- Two-panel axial: CT | PSMA PET, 68Ga tracer
- slice position z = 849 mm
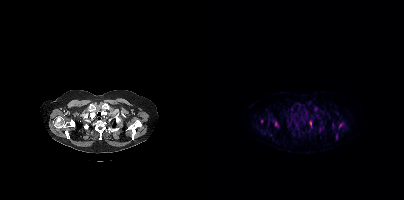
Findings: Coordinates are pixels of the whole 404×200 image, on the PET (right) panel. (showing 3 of 5 foci) Small PSMA-avid foci (2 to 4 PET voxels across) near (center x, center y): (340, 125) | (310, 122) | (315, 108).